Left: CT. Right: PSMA PET, same axial level, [18F]PSMA-1007 tracer.
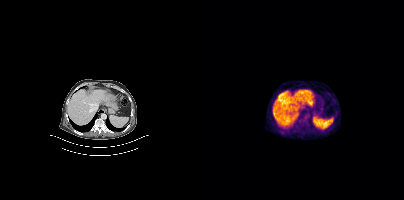
No PSMA-avid tumor lesions on this slice.